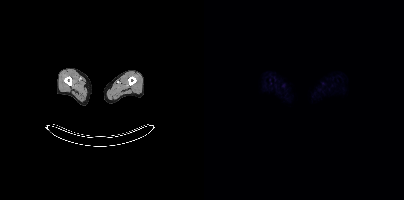
This slice has no annotated PSMA-avid lesion.
modality: PSMA PET/CT | tracer: 18F | view: axial